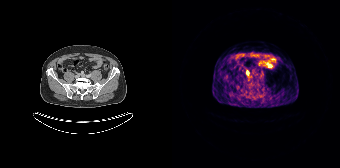
Coordinates are pixels of the whole 340×168 image, on the PET (right) panel. Small PSMA-avid focus (2 to 4 PET voxels across) near (center x, center y): (247, 72). Paired axial CT (left) and PSMA PET (right), 68Ga-PSMA tracer. PET matrix 168×168, 4.1 mm in-plane voxel size.